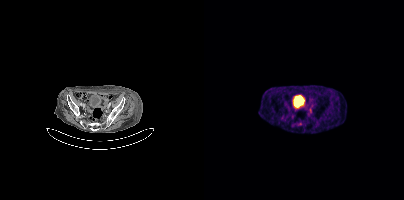
{"modality":"PSMA PET/CT","view":"axial","tracer":"68Ga-PSMA","image_size":[404,200],"boxes_on":"pet_panel","coord_format":"x0,y0,x1,y1","lesion_bboxes":[],"small_foci_centers":[[310,110]]}